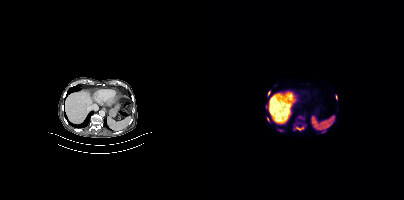
Coordinates are pixels of the whole 404×200 image, on the PET (right) panel. (showing 7 of 9 foci) PSMA-avid tumor lesion bounding boxes (x0,y0,x1,y1): [294,126,304,130], [335,95,337,99], [268,91,270,95], [278,129,282,131], [267,118,270,122]. Small PSMA-avid foci (2 to 4 PET voxels across) near (center x, center y): (266, 106), (300, 117).